- Two-panel axial: CT | PSMA PET, 18F tracer
- acquired on Siemens Biograph mCT Flow 20
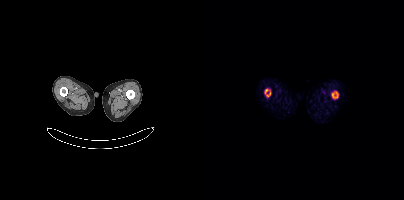
Findings: Coordinates are pixels of the whole 404×200 image, on the PET (right) panel. PSMA-avid tumor lesion bounding boxes (x0, y0)-(x1, y1): (332, 91)-(338, 98) | (264, 89)-(270, 96).